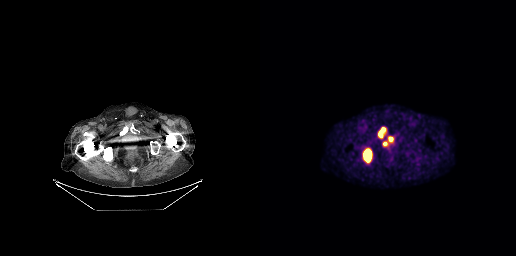
Technique: Two-panel axial: CT | PSMA PET, 18F tracer. slice 58 of 263. PET matrix 256×256, 2.7 mm in-plane voxel size.
Findings: Coordinates are pixels of the whole 516×256 image, on the PET (right) panel. PSMA-avid tumor lesion bounding boxes (x0, y0)-(x1, y1): (363, 149)-(371, 162) / (378, 127)-(385, 137).